Two-panel axial: CT | PSMA PET, 18F-PSMA tracer. PET matrix 200×200, 4.1 mm in-plane voxel size.
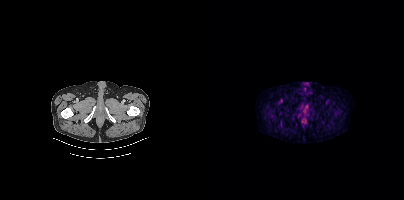
No tumor lesions annotated on this slice.